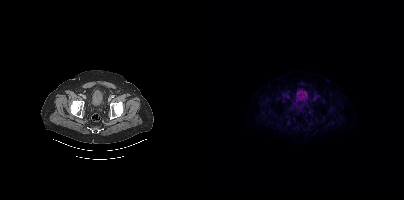
modality: PSMA PET/CT | tracer: 18F-PSMA | view: axial | PET matrix: 200×200
Negative for PSMA-avid disease on this slice.